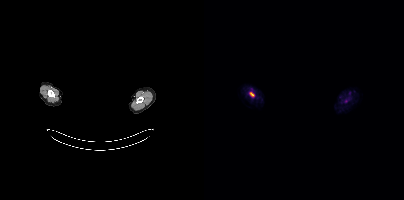
{"modality":"PSMA PET/CT","view":"axial","tracer":"18F","image_size":[404,200],"boxes_on":"pet_panel","coord_format":"x0,y0,x1,y1","deidentification":"head region blanked (face removed)","lesion_bboxes":[[250,92,254,96]]}